- Paired axial CT (left) and PSMA PET (right), 18F tracer
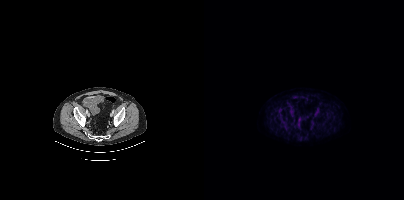
Findings: This slice has no annotated PSMA-avid lesion.